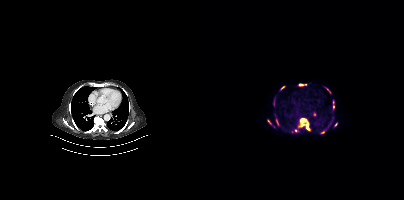
Coordinates are pixels of the whole 404×200 image, on the PET (right) panel. (showing 13 of 14 foci) PSMA-avid tumor lesion bounding boxes (x0, y0)-(x1, y1): (299, 118)-(309, 129); (273, 98)-(275, 103); (280, 86)-(284, 90); (325, 87)-(330, 92); (299, 84)-(303, 85); (333, 100)-(334, 104). Small PSMA-avid foci (2 to 4 PET voxels across) near (center x, center y): (276, 120); (296, 130); (269, 121); (278, 125); (323, 132); (333, 108); (335, 124).